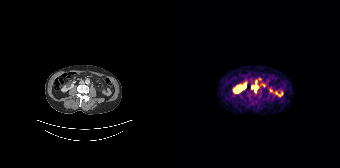
Technique: Paired axial CT (left) and PSMA PET (right), 68Ga-PSMA tracer.
Findings: Coordinates are pixels of the whole 340×168 image, on the PET (right) panel. PSMA-avid tumor lesion bounding box (x1, y1, x2, y2): x1=251 y1=85 x2=257 y2=91. Small PSMA-avid focus (2 to 4 PET voxels across) near (center x, center y): (263, 85).